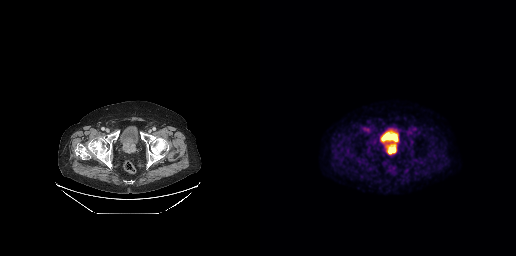
Paired axial CT (left) and PSMA PET (right), 18F-PSMA tracer. Slice 92 of 299. PET matrix 256×256, 2.7 mm in-plane voxel size.
Coordinates are pixels of the whole 516×256 image, on the PET (right) panel. PSMA-avid tumor lesion bounding boxes:
| # | x0 | y0 | x1 | y1 |
|---|---|---|---|---|
| 1 | 388 | 144 | 395 | 153 |